Left: CT. Right: PSMA PET, same axial level, 18F-PSMA tracer. Acquired on Siemens Biograph mCT Flow 20. Slice position z = -1071 mm.
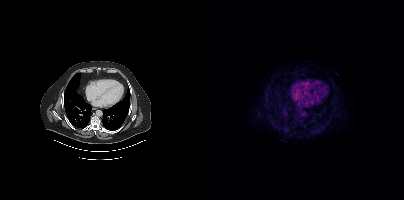
Negative for PSMA-avid disease on this slice.